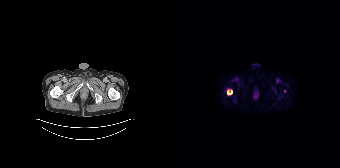
Findings: Coordinates are pixels of the whole 340×168 image, on the PET (right) panel. PSMA-avid tumor lesion bounding box (x0,y0,x1,y1): [227,90,232,94].
- Left: CT. Right: PSMA PET, same axial level, [18F]PSMA-1007 tracer
- slice position z = -1338 mm